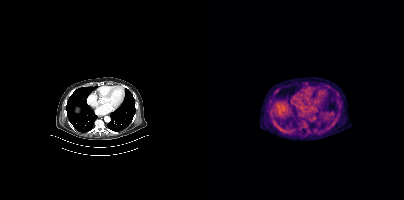
This slice has no annotated PSMA-avid lesion.